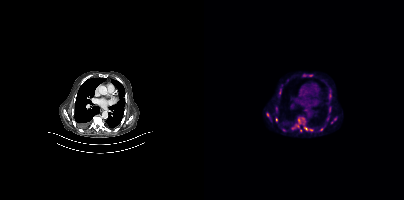
Coordinates are pixels of the whole 404×200 image, on the PET (right) panel. PSMA-avid tumor lesion bounding boxes (partial; 2 more foci not listed):
| # | x0 | y0 | x1 | y1 |
|---|---|---|---|---|
| 1 | 292 | 118 | 313 | 131 |
| 2 | 266 | 112 | 270 | 119 |
| 3 | 329 | 90 | 331 | 97 |
| 4 | 329 | 107 | 330 | 112 |
| 5 | 280 | 89 | 281 | 93 |
Small PSMA-avid foci (2 to 4 PET voxels across) near (center x, center y): (335, 118); (276, 119); (304, 75); (321, 129); (327, 119); (331, 122); (309, 75).
Left: CT. Right: PSMA PET, same axial level, [18F]PSMA-1007 tracer. Acquired on Siemens Biograph mCT Flow 20. Slice 229 of 373. PET matrix 200×200, 4.1 mm in-plane voxel size.